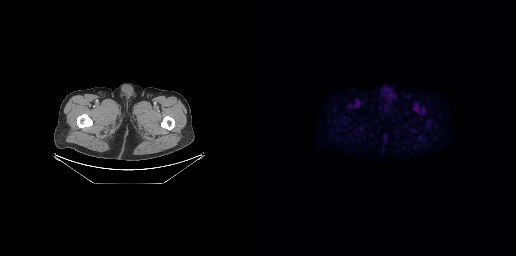
{"image_size":[516,256],"boxes_on":"pet_panel","coord_format":"x0,y0,x1,y1","psma_avid_lesions":false,"modality":"PSMA PET/CT","view":"axial","tracer":"18F"}